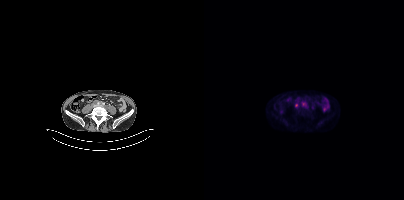
Coordinates are pixels of the whole 404×200 image, on the PET (right) panel. Small PSMA-avid foci (2 to 4 PET voxels across) near (center x, center y): (296, 105); (303, 104).